Two-panel axial: CT | PSMA PET, 18F-PSMA tracer. PET matrix 200×200, 4.1 mm in-plane voxel size.
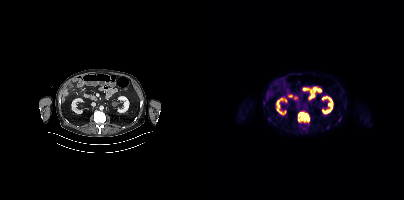
Coordinates are pixels of the whole 404×200 image, on the PET (right) panel. PSMA-avid tumor lesion bounding boxes:
| # | x0 | y0 | x1 | y1 |
|---|---|---|---|---|
| 1 | 298 | 112 | 309 | 121 |